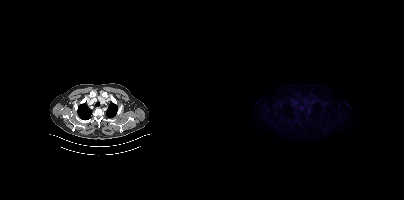
Only PSMA-avid lesion pieces thinner than 2 PET voxels on this slice (not listed).